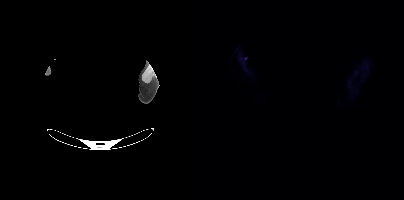
- head region blanked for anonymization (face removed)
- Two-panel axial: CT | PSMA PET, [18F]PSMA-1007 tracer
- PET matrix 200×200, 4.1 mm in-plane voxel size
Findings: Negative for PSMA-avid disease on this slice.